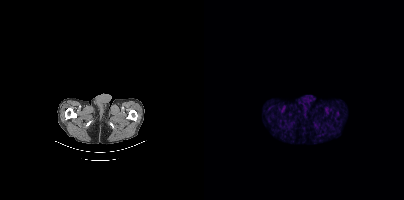
Left: CT. Right: PSMA PET, same axial level, [18F]PSMA-1007 tracer. Slice 20 of 403. PET matrix 200×200, 4.1 mm in-plane voxel size. No PSMA-avid tumor lesions on this slice.